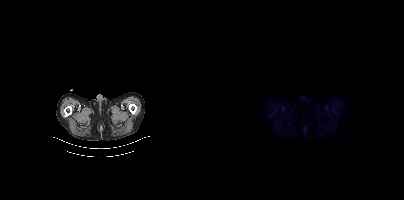
Two-panel axial: CT | PSMA PET, 18F tracer. Acquired on Siemens Biograph mCT Flow 20. PET matrix 200×200, 4.1 mm in-plane voxel size. No PSMA-avid tumor lesions on this slice.